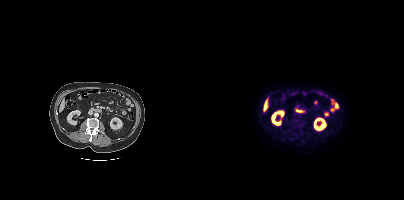
{"modality":"PSMA PET/CT","view":"axial","tracer":"18F","image_size":[404,200],"boxes_on":"pet_panel","coord_format":"x0,y0,x1,y1","psma_avid_lesions":false}